modality: PSMA PET/CT | tracer: 18F | view: axial
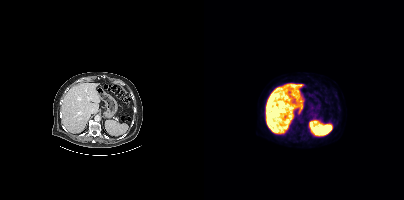
No tumor lesions annotated on this slice.